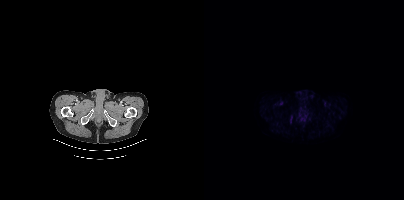
- Two-panel axial: CT | PSMA PET, 18F tracer
Findings: Coordinates are pixels of the whole 404×200 image, on the PET (right) panel. PSMA-avid tumor lesion bounding box (x0,y0,x1,y1): [290,116,292,121].